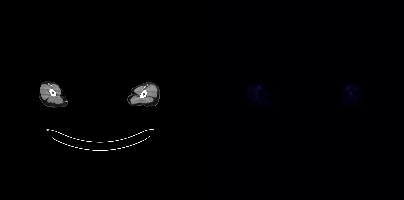
No tumor lesions annotated on this slice.
Any black rectangle over the head is a privacy mask, not anatomy.